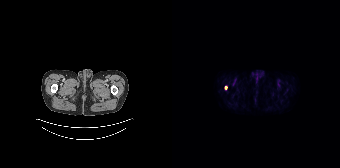
modality: PSMA PET/CT | tracer: 18F-PSMA | view: axial | PET matrix: 168×168
Coordinates are pixels of the whole 340×168 image, on the PET (right) panel. Small PSMA-avid focus (2 to 4 PET voxels across) near (center x, center y): (226, 87).